Technique: Left: CT. Right: PSMA PET, same axial level, 68Ga-PSMA tracer. slice position z = -1610 mm. PET matrix 200×200, 4.1 mm in-plane voxel size.
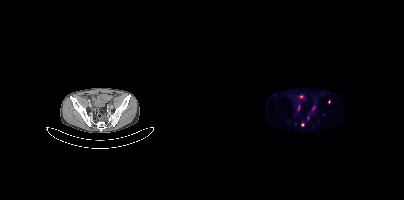
Findings: Coordinates are pixels of the whole 404×200 image, on the PET (right) panel. PSMA-avid tumor lesion bounding box (x0,y0,x1,y1): [312,105,315,109]. Small PSMA-avid foci (2 to 4 PET voxels across) near (center x, center y): (302, 124); (298, 108); (329, 101).